Left: CT. Right: PSMA PET, same axial level, 68Ga-PSMA tracer. Acquired on GE Discovery 690.
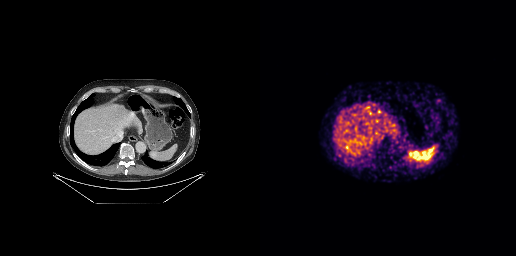
Coordinates are pixels of the whole 516×256 image, on the PET (right) panel. PSMA-avid tumor lesion bounding boxes:
| # | x0 | y0 | x1 | y1 |
|---|---|---|---|---|
| 1 | 431 | 148 | 434 | 153 |
Small PSMA-avid focus (2 to 4 PET voxels across) near (center x, center y): (438, 100).